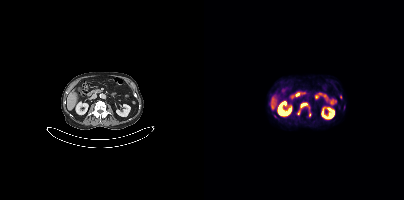
Findings: Coordinates are pixels of the whole 404×200 image, on the PET (right) panel. PSMA-avid tumor lesion bounding box (x1, y1, x2, y2): x1=297 y1=102 x2=309 y2=114. Small PSMA-avid foci (2 to 4 PET voxels across) near (center x, center y): (310, 114) / (340, 97).
- Left: CT. Right: PSMA PET, same axial level, [18F]PSMA-1007 tracer
- acquired on Siemens Biograph mCT Flow 20
- slice position z = -38 mm
- PET matrix 200×200, 4.1 mm in-plane voxel size